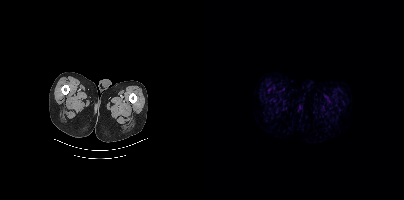
{"modality":"PSMA PET/CT","view":"axial","tracer":"18F-PSMA","image_size":[404,200],"boxes_on":"pet_panel","coord_format":"x0,y0,x1,y1","psma_avid_lesions":false}